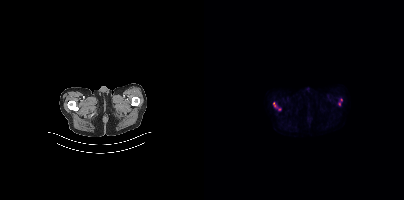
Technique: Paired axial CT (left) and PSMA PET (right), 18F tracer. slice position z = -1562 mm. PET matrix 200×200, 4.1 mm in-plane voxel size.
Findings: Coordinates are pixels of the whole 404×200 image, on the PET (right) panel. PSMA-avid tumor lesion bounding box (x0, y0)-(x1, y1): (273, 102)-(276, 107). Small PSMA-avid foci (2 to 4 PET voxels across) near (center x, center y): (279, 109) / (339, 104) / (341, 99).